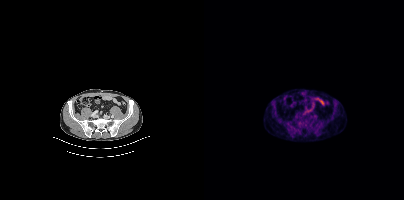
No PSMA-avid tumor lesions on this slice.